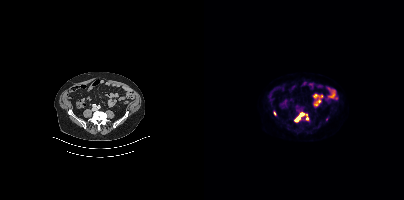
Coordinates are pixels of the whole 404×200 image, on the PET (right) panel. PSMA-avid tumor lesion bounding boxes:
| # | x0 | y0 | x1 | y1 |
|---|---|---|---|---|
| 1 | 294 | 112 | 304 | 121 |
Small PSMA-avid foci (2 to 4 PET voxels across) near (center x, center y): (307, 118); (274, 113); (306, 114).
Two-panel axial: CT | PSMA PET, 18F-PSMA tracer. Acquired on Siemens Biograph mCT Flow 20. Slice 118 of 381. PET matrix 200×200, 4.1 mm in-plane voxel size.